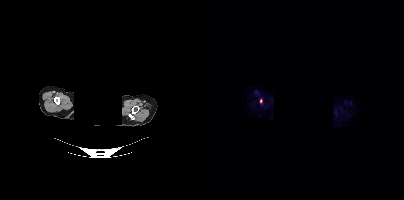
Head region blanked for anonymization (face removed).
Coordinates are pixels of the whole 404×200 image, on the PET (right) panel. PSMA-avid tumor lesion bounding box (x1, y1, x2, y2): x1=260 y1=99 x2=262 y2=103.